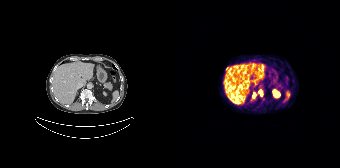
{"modality":"PSMA PET/CT","view":"axial","tracer":"[68Ga]Ga-PSMA-11","image_size":[340,168],"boxes_on":"pet_panel","coord_format":"x0,y0,x1,y1","partial":true,"lesion_bboxes":[[258,90,262,96],[253,92,255,97]],"small_foci_centers":[[226,68]]}